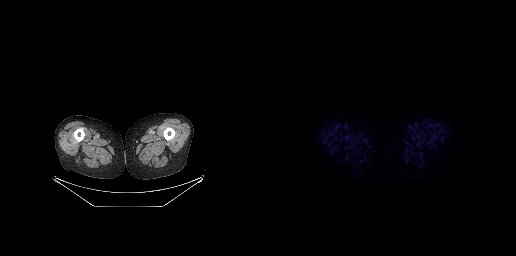
{"modality":"PSMA PET/CT","view":"axial","tracer":"[18F]PSMA-1007","image_size":[516,256],"boxes_on":"pet_panel","coord_format":"x0,y0,x1,y1","psma_avid_lesions":false}